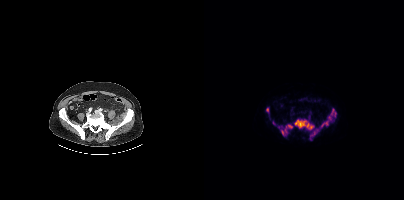
Coordinates are pixels of the whole 404×200 image, on the PET (right) panel. (showing 8 of 9 foci) PSMA-avid tumor lesion bounding boxes (x0,y0,x1,y1): [294,119,313,129], [310,118,332,138], [330,109,336,117], [278,125,283,134], [288,125,292,128]. Small PSMA-avid foci (2 to 4 PET voxels across) near (center x, center y): (267, 109), (274, 122), (285, 130).